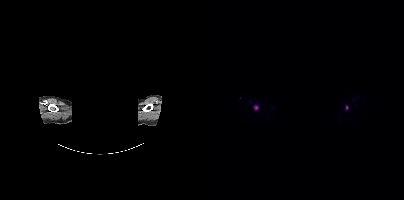
De-identified by setting a box covering the face to black before release.
Coordinates are pixels of the whole 404×200 image, on the PET (right) panel. PSMA-avid tumor lesion bounding boxes (x1, y1, x2, y2): x1=254 y1=105 x2=258 y2=110 | x1=345 y1=105 x2=348 y2=109.